- Two-panel axial: CT | PSMA PET, 68Ga-PSMA tracer
- acquired on Siemens Biograph 64-4R TruePoint
- slice position z = -658 mm
- PET matrix 168×168, 4.1 mm in-plane voxel size
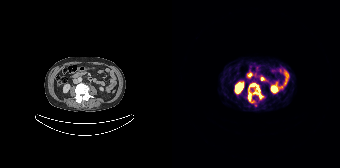
Findings: Coordinates are pixels of the whole 340×168 image, on the PET (right) panel. PSMA-avid tumor lesion bounding boxes (x0, y0)-(x1, y1): (249, 84)-(262, 98) | (248, 92)-(250, 100).